Left: CT. Right: PSMA PET, same axial level, 18F-PSMA tracer.
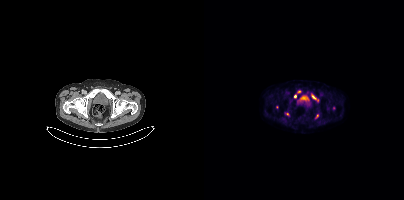
Coordinates are pixels of the whole 404×200 image, on the PET (right) panel. (showing 6 of 7 foci) PSMA-avid tumor lesion bounding boxes (x0,y0,x1,y1): [312,95,318,101]; [285,113,289,115]. Small PSMA-avid foci (2 to 4 PET voxels across) near (center x, center y): (295, 96); (317, 116); (276, 107); (299, 91).